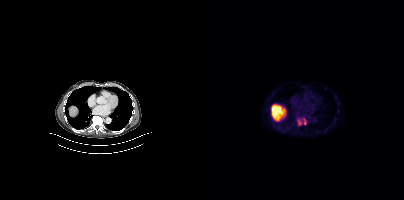
{"modality":"PSMA PET/CT","view":"axial","tracer":"[18F]PSMA-1007","image_size":[404,200],"boxes_on":"pet_panel","coord_format":"x0,y0,x1,y1","lesion_bboxes":[[297,118,306,125]]}